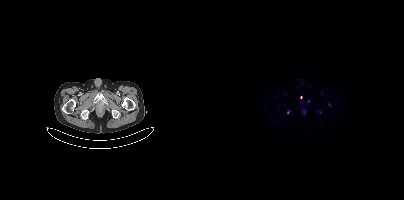
Technique: Two-panel axial: CT | PSMA PET, 68Ga-PSMA tracer. slice position z = -1541 mm.
Findings: Coordinates are pixels of the whole 404×200 image, on the PET (right) panel. (showing 4 of 5 foci) PSMA-avid tumor lesion bounding box (x0,y0,x1,y1): [328,103,331,107]. Small PSMA-avid foci (2 to 4 PET voxels across) near (center x, center y): (308, 101); (300, 97); (320, 112).